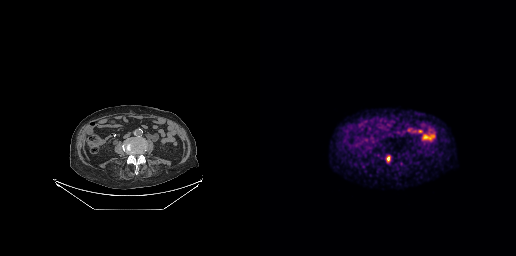
Coordinates are pixels of the whole 516×256 image, on the PET (right) panel. Small PSMA-avid focus (2 to 4 PET voxels across) near (center x, center y): (388, 157).
modality: PSMA PET/CT | tracer: [18F]PSMA-1007 | view: axial